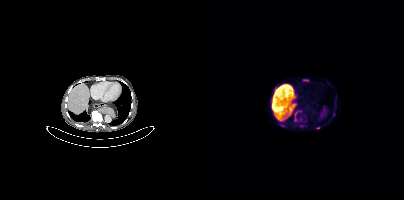
Coordinates are pixels of the whole 404×200 image, on the PET (right) panel. (showing 2 of 3 foci) PSMA-avid tumor lesion bounding box (x0, y0)-(x1, y1): (294, 111)-(301, 121). Small PSMA-avid focus (2 to 4 PET voxels across) near (center x, center y): (301, 125).